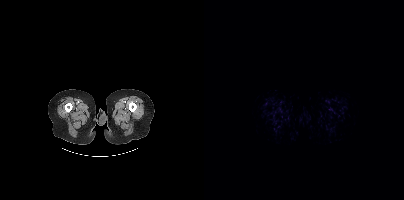
- Paired axial CT (left) and PSMA PET (right), [18F]PSMA-1007 tracer
- PET matrix 200×200, 4.1 mm in-plane voxel size
Findings: No PSMA-avid tumor lesions on this slice.